Paired axial CT (left) and PSMA PET (right), [18F]PSMA-1007 tracer.
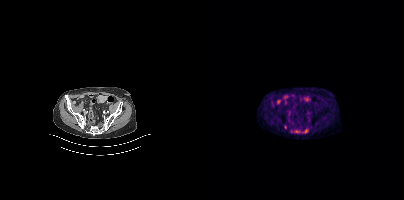
Coordinates are pixels of the whole 404×200 image, on the PET (right) panel. Small PSMA-avid focus (2 to 4 PET voxels across) near (center x, center y): (285, 126).